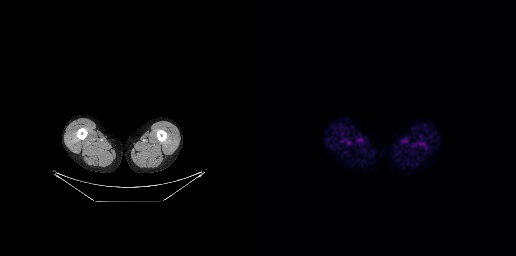
No PSMA-avid tumor lesions on this slice.